Two-panel axial: CT | PSMA PET, 18F-PSMA tracer. Acquired on Siemens Biograph mCT Flow 20.
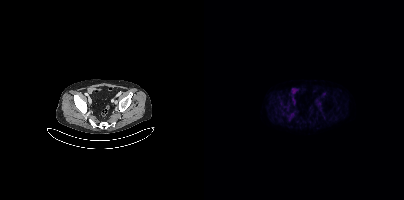
No tumor lesions annotated on this slice.